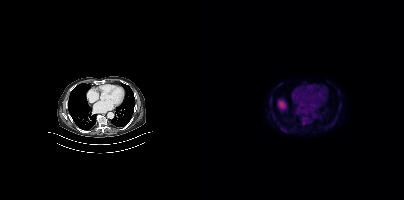
- Paired axial CT (left) and PSMA PET (right), 18F-PSMA tracer
- PET matrix 200×200, 4.1 mm in-plane voxel size
Findings: Coordinates are pixels of the whole 404×200 image, on the PET (right) panel. Small PSMA-avid focus (2 to 4 PET voxels across) near (center x, center y): (303, 123).